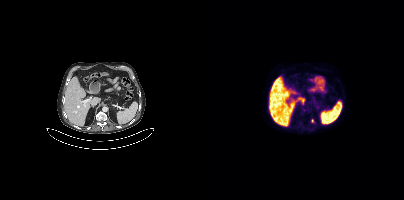
Coordinates are pixels of the whole 404×200 image, on the PET (right) panel. Small PSMA-avid foci (2 to 4 PET voxels across) near (center x, center y): (312, 120), (304, 109).